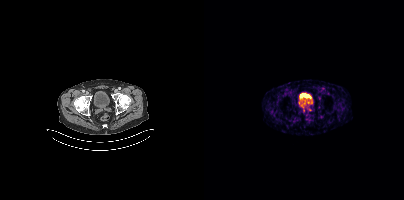
Only PSMA-avid lesion pieces thinner than 2 PET voxels on this slice (not listed).